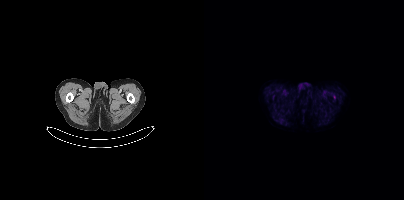
modality: PSMA PET/CT | tracer: [18F]PSMA-1007 | view: axial
Negative for PSMA-avid disease on this slice.